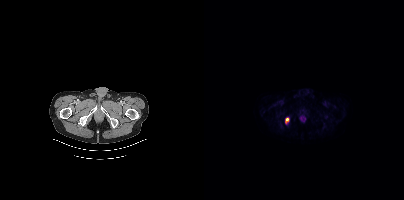
Coordinates are pixels of the whole 404×200 image, on the PET (right) panel. Small PSMA-avid focus (2 to 4 PET voxels across) near (center x, center y): (287, 119).
modality: PSMA PET/CT | tracer: 18F-PSMA | view: axial